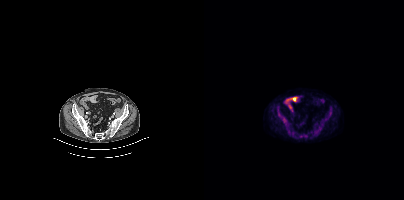
Findings: Coordinates are pixels of the whole 404×200 image, on the PET (right) panel. (showing 4 of 5 foci) PSMA-avid tumor lesion bounding boxes (x0, y0)-(x1, y1): (282, 117)-(288, 127) / (277, 106)-(280, 116) / (328, 108)-(331, 118) / (300, 134)-(307, 137).
Technique: Two-panel axial: CT | PSMA PET, 18F-PSMA tracer. slice position z = -1500 mm.